Two-panel axial: CT | PSMA PET, 18F-PSMA tracer. Acquired on Siemens Biograph mCT Flow 20. Slice 272 of 452.
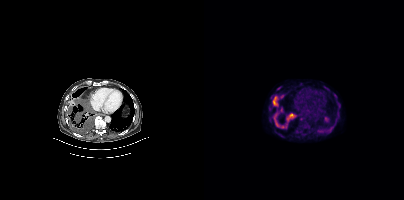
Coordinates are pixels of the whole 404×200 image, on the PET (right) panel. PSMA-avid tumor lesion bounding boxes (partial; 1 more focus not listed):
| # | x0 | y0 | x1 | y1 |
|---|---|---|---|---|
| 1 | 272 | 96 | 278 | 106 |
| 2 | 273 | 117 | 283 | 128 |
| 3 | 286 | 114 | 294 | 121 |
Small PSMA-avid focus (2 to 4 PET voxels across) near (center x, center y): (281, 110).